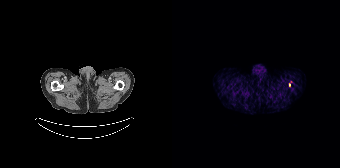
Coordinates are pixels of the whole 340×168 image, on the PET (right) panel. Small PSMA-avid focus (2 to 4 PET voxels across) near (center x, center y): (289, 84).